- Left: CT. Right: PSMA PET, same axial level, 18F-PSMA tracer
- slice position z = -827 mm
- PET matrix 200×200, 4.1 mm in-plane voxel size
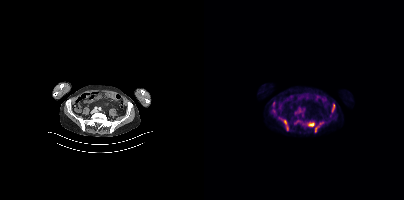
Findings: Coordinates are pixels of the whole 404×200 image, on the PET (right) panel. (showing 2 of 3 foci) PSMA-avid tumor lesion bounding boxes (x0, y0)-(x1, y1): (282, 119)-(288, 130) / (308, 122)-(313, 126).